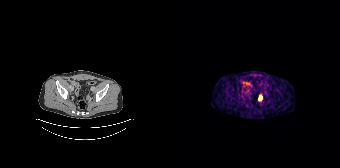
Technique: Paired axial CT (left) and PSMA PET (right), [68Ga]Ga-PSMA-11 tracer. PET matrix 168×168, 4.1 mm in-plane voxel size.
Findings: Coordinates are pixels of the whole 340×168 image, on the PET (right) panel. PSMA-avid tumor lesion bounding box (x0, y0)-(x1, y1): (259, 95)-(262, 100).